modality: PSMA PET/CT | tracer: 18F-PSMA | view: axial
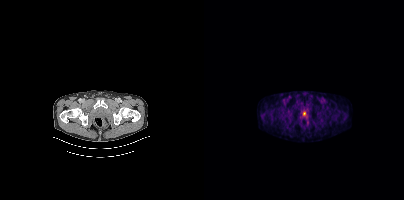
Negative for PSMA-avid disease on this slice.